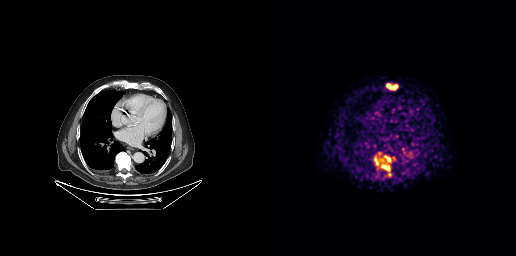
Coordinates are pixels of the whole 516×256 image, on the PET (right) panel. (showing 4 of 5 foci) PSMA-avid tumor lesion bounding boxes (x1, y1, x2, y2): x1=374 y1=155 x2=391 y2=176 | x1=386 y1=83 x2=397 y2=90. Small PSMA-avid foci (2 to 4 PET voxels across) near (center x, center y): (379, 153) | (394, 158).